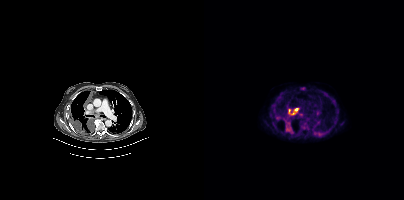
Technique: Paired axial CT (left) and PSMA PET (right), 18F tracer. acquired on Siemens Biograph mCT Flow 20. slice 313 of 452.
Findings: Coordinates are pixels of the whole 404×200 image, on the PET (right) panel. PSMA-avid tumor lesion bounding boxes (x0,y0,x1,y1): [285,121,293,133]; [301,123,307,129]; [288,109,294,115]; [300,87,304,89]. Small PSMA-avid focus (2 to 4 PET voxels across) near (center x, center y): (296, 109).